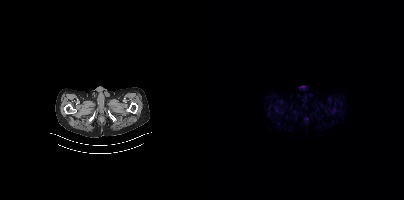
No tumor lesions annotated on this slice.